Paired axial CT (left) and PSMA PET (right), 18F-PSMA tracer. PET matrix 200×200, 4.1 mm in-plane voxel size.
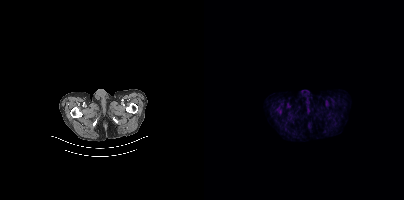
Coordinates are pixels of the whole 404×200 image, on the PET (right) panel. Small PSMA-avid focus (2 to 4 PET voxels across) near (center x, center y): (280, 111).